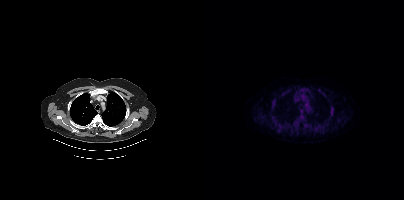
Coordinates are pixels of the whole 404×200 image, on the PET (right) panel. (showing 12 of 14 foci) PSMA-avid tumor lesion bounding boxes (x1, y1, x2, y2): x1=294 y1=114 x2=303 y2=125; x1=330 y1=107 x2=333 y2=115; x1=272 y1=98 x2=275 y2=106; x1=301 y1=87 x2=305 y2=92; x1=277 y1=128 x2=280 y2=132; x1=317 y1=125 x2=321 y2=129. Small PSMA-avid foci (2 to 4 PET voxels across) near (center x, center y): (319, 90); (326, 124); (305, 125); (324, 95); (284, 93); (309, 91).